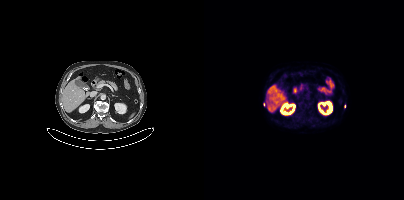
- Left: CT. Right: PSMA PET, same axial level, 18F tracer
- PET matrix 200×200, 4.1 mm in-plane voxel size
Findings: Only PSMA-avid lesion pieces thinner than 2 PET voxels on this slice (not listed).